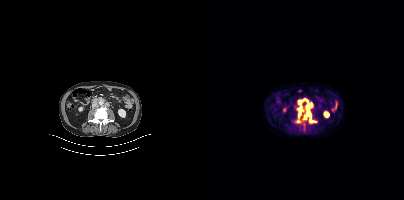
{"modality":"PSMA PET/CT","view":"axial","tracer":"18F","image_size":[404,200],"boxes_on":"pet_panel","coord_format":"x0,y0,x1,y1","lesion_bboxes":[[303,103,316,123],[297,106,303,118],[298,99,308,104]],"small_foci_centers":[[298,121]]}